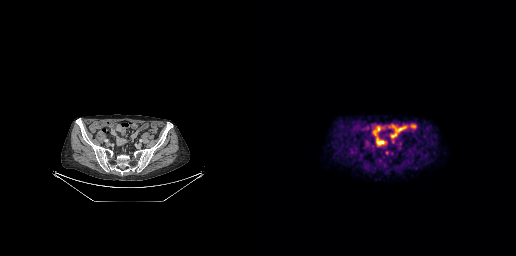
{"image_size":[516,256],"boxes_on":"pet_panel","coord_format":"x0,y0,x1,y1","lesion_bboxes":[],"small_foci_centers":[[386,152]],"modality":"PSMA PET/CT","view":"axial","tracer":"18F"}